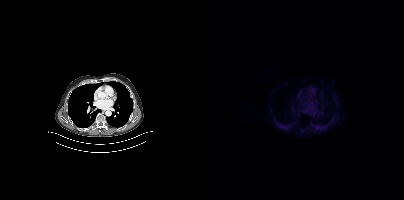
Findings: Negative for PSMA-avid disease on this slice.
Technique: Left: CT. Right: PSMA PET, same axial level, [18F]PSMA-1007 tracer. PET matrix 200×200, 4.1 mm in-plane voxel size.